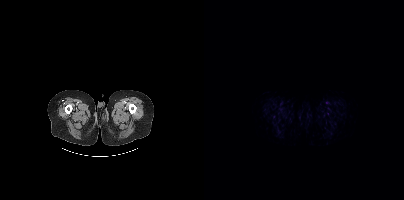
Left: CT. Right: PSMA PET, same axial level, 18F-PSMA tracer. Acquired on Siemens Biograph mCT Flow 20. No tumor lesions annotated on this slice.